- Two-panel axial: CT | PSMA PET, 18F-PSMA tracer
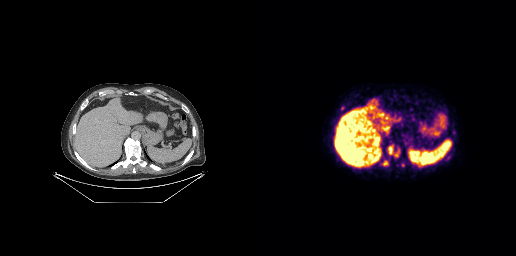
Findings: Coordinates are pixels of the whole 516×256 image, on the PET (right) panel. PSMA-avid tumor lesion bounding boxes (x0, y0)-(x1, y1): (388, 146)-(392, 154); (383, 161)-(387, 164). Small PSMA-avid foci (2 to 4 PET voxels across) near (center x, center y): (342, 108); (396, 155).